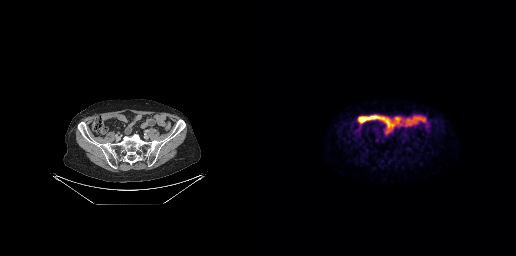
Paired axial CT (left) and PSMA PET (right), 18F-PSMA tracer. PET matrix 256×256, 2.7 mm in-plane voxel size. No PSMA-avid tumor lesions on this slice.